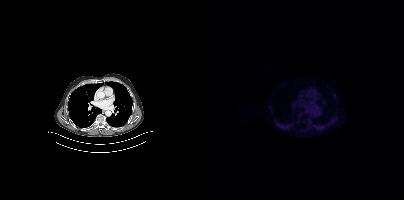
{"image_size":[404,200],"boxes_on":"pet_panel","coord_format":"x0,y0,x1,y1","psma_avid_lesions":false,"modality":"PSMA PET/CT","view":"axial","tracer":"18F"}